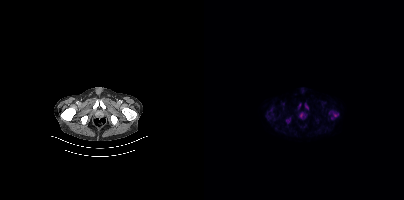
Coordinates are pixels of the whole 404×200 image, on the PET (right) panel. PSMA-avid tumor lesion bounding boxes (x0, y0)-(x1, y1): (329, 110)-(338, 119) / (286, 118)-(290, 123). Small PSMA-avid foci (2 to 4 PET voxels across) near (center x, center y): (306, 106) / (301, 115) / (299, 104).